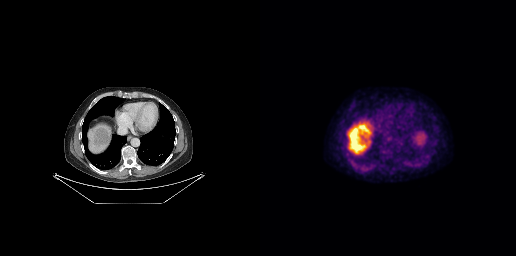
No PSMA-avid tumor lesions on this slice.
modality: PSMA PET/CT | tracer: 18F-PSMA | view: axial | PET matrix: 256×256